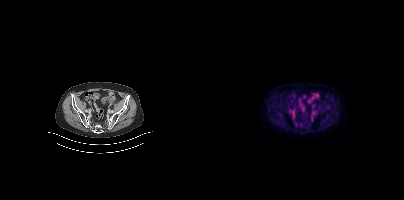
Left: CT. Right: PSMA PET, same axial level, 18F tracer. Acquired on Siemens Biograph mCT Flow 20. Slice position z = -706 mm. PET matrix 200×200, 4.1 mm in-plane voxel size. No tumor lesions annotated on this slice.